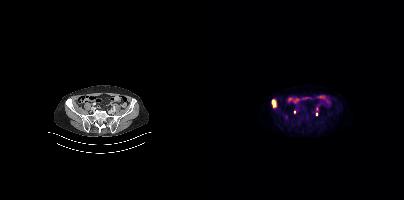
Coordinates are pixels of the whole 404×200 image, on the PET (right) panel. (showing 3 of 4 foci) PSMA-avid tumor lesion bounding box (x1, y1, x2, y2): x1=272 y1=99 x2=274 y2=106. Small PSMA-avid foci (2 to 4 PET voxels across) near (center x, center y): (294, 112) | (316, 114).
modality: PSMA PET/CT | tracer: 18F | view: axial